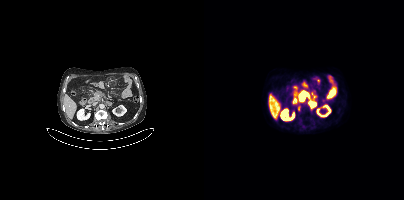
{"modality":"PSMA PET/CT","view":"axial","tracer":"18F-PSMA","image_size":[404,200],"boxes_on":"pet_panel","coord_format":"x0,y0,x1,y1","partial":true,"lesion_bboxes":[[298,91,308,100],[309,101,316,107],[298,106,300,110]],"small_foci_centers":[[314,96]]}